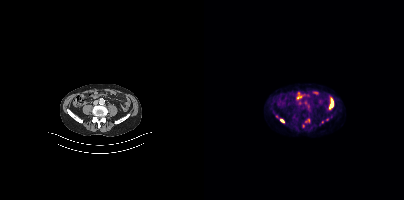
modality: PSMA PET/CT | tracer: 18F-PSMA | view: axial | PET matrix: 200×200
Coordinates are pixels of the whole 404×200 image, on the PET (right) panel. (showing 1 of 2 foci) PSMA-avid tumor lesion bounding box (x0, y0)-(x1, y1): (280, 119)-(284, 122).